Two-panel axial: CT | PSMA PET, 68Ga-PSMA tracer. Acquired on GE Discovery 690. Slice 15 of 263. PET matrix 256×256, 2.7 mm in-plane voxel size.
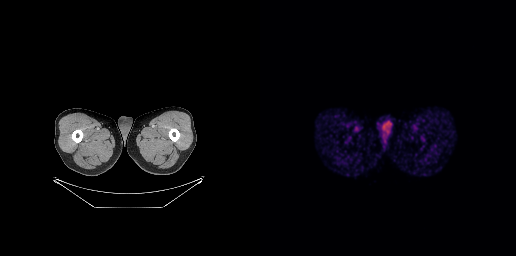
This slice has no annotated PSMA-avid lesion.